- Left: CT. Right: PSMA PET, same axial level, 68Ga tracer
- acquired on GE Discovery 690
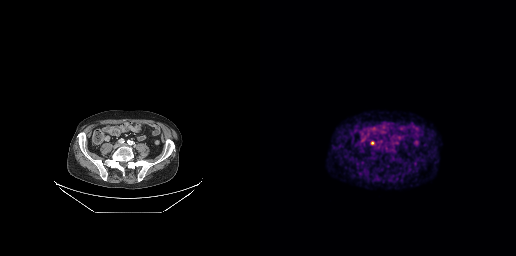
Findings: Coordinates are pixels of the whole 516×256 image, on the PET (right) panel. Small PSMA-avid focus (2 to 4 PET voxels across) near (center x, center y): (372, 142).